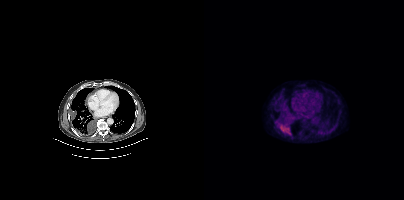
Findings: Coordinates are pixels of the whole 404×200 image, on the PET (right) panel. PSMA-avid tumor lesion bounding box (x0, y0)-(x1, y1): (277, 122)-(290, 135).
Technique: Two-panel axial: CT | PSMA PET, [18F]PSMA-1007 tracer.